Paired axial CT (left) and PSMA PET (right), 18F tracer. PET matrix 200×200, 4.1 mm in-plane voxel size.
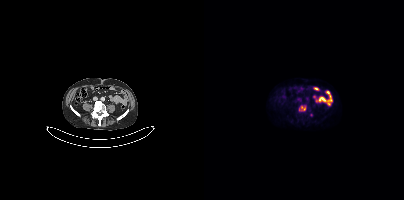
Coordinates are pixels of the whole 404×200 image, on the PET (right) panel. PSMA-avid tumor lesion bounding boxes (partial; 1 more focus not listed):
| # | x0 | y0 | x1 | y1 |
|---|---|---|---|---|
| 1 | 299 | 106 | 305 | 110 |